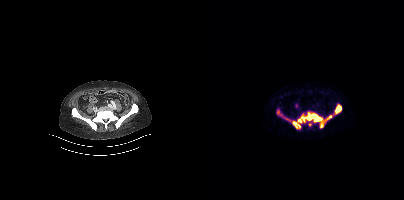
Coordinates are pixels of the whole 404×200 image, on the PET (right) panel. PSMA-avid tumor lesion bounding boxes (x0, y0)-(x1, y1): (283, 112)-(332, 129) | (335, 104)-(341, 113) | (276, 109)-(282, 116). Small PSMA-avid focus (2 to 4 PET voxels across) near (center x, center y): (310, 124).